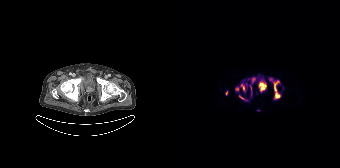
Findings: Coordinates are pixels of the whole 340×168 image, on the PET (right) panel. (showing 9 of 10 foci) PSMA-avid tumor lesion bounding boxes (x0, y0)-(x1, y1): (273, 80)-(280, 99) | (240, 83)-(245, 91) | (239, 95)-(247, 100) | (235, 87)-(239, 91) | (269, 78)-(273, 81) | (250, 85)-(252, 95) | (225, 91)-(227, 95). Small PSMA-avid foci (2 to 4 PET voxels across) near (center x, center y): (253, 79) | (246, 84).
- Two-panel axial: CT | PSMA PET, [18F]PSMA-1007 tracer
- acquired on Siemens Biograph 64-4R TruePoint
- slice 23 of 165
- PET matrix 168×168, 4.1 mm in-plane voxel size